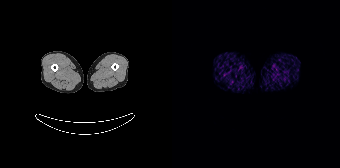
Findings: Negative for PSMA-avid disease on this slice.
Technique: Left: CT. Right: PSMA PET, same axial level, 68Ga-PSMA tracer. slice position z = -900 mm. PET matrix 168×168, 4.1 mm in-plane voxel size.